Two-panel axial: CT | PSMA PET, [18F]PSMA-1007 tracer. Slice 303 of 421.
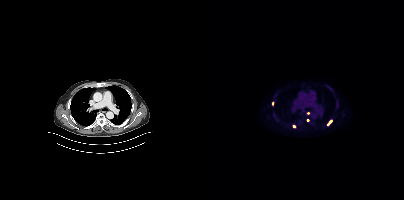
Coordinates are pixels of the whole 404×200 image, on the PET (right) panel. (showing 3 of 5 foci) PSMA-avid tumor lesion bounding box (x1, y1, x2, y2): x1=327 y1=120 x2=331 y2=125. Small PSMA-avid foci (2 to 4 PET voxels across) near (center x, center y): (294, 126) | (272, 103).